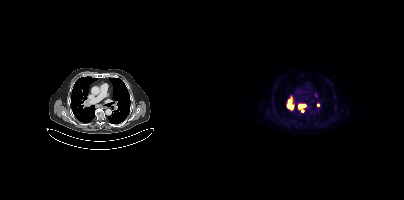
{"modality":"PSMA PET/CT","view":"axial","tracer":"18F-PSMA","image_size":[404,200],"boxes_on":"pet_panel","coord_format":"x0,y0,x1,y1","lesion_bboxes":[[299,104,304,108]],"small_foci_centers":[[302,110]]}